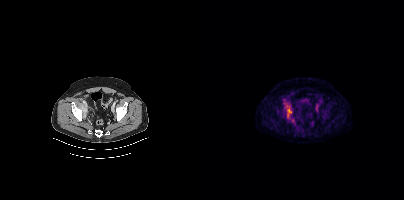
Two-panel axial: CT | PSMA PET, 18F-PSMA tracer. PET matrix 200×200, 4.1 mm in-plane voxel size.
Coordinates are pixels of the whole 404×200 image, on the PET (right) panel. PSMA-avid tumor lesion bounding boxes:
| # | x0 | y0 | x1 | y1 |
|---|---|---|---|---|
| 1 | 286 | 105 | 291 | 117 |